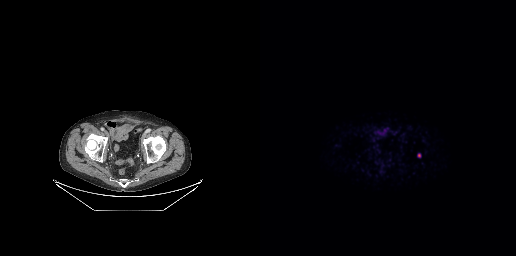
Technique: Two-panel axial: CT | PSMA PET, [68Ga]Ga-PSMA-11 tracer. acquired on GE Discovery 690. PET matrix 256×256, 2.7 mm in-plane voxel size.
Findings: Coordinates are pixels of the whole 516×256 image, on the PET (right) panel. Small PSMA-avid focus (2 to 4 PET voxels across) near (center x, center y): (419, 155).